Technique: Paired axial CT (left) and PSMA PET (right), 68Ga-PSMA tracer. PET matrix 200×200, 4.1 mm in-plane voxel size.
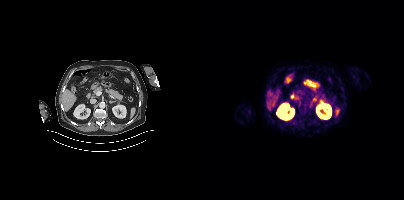
Findings: No tumor lesions annotated on this slice.